- Left: CT. Right: PSMA PET, same axial level, [18F]PSMA-1007 tracer
- PET matrix 200×200, 4.1 mm in-plane voxel size
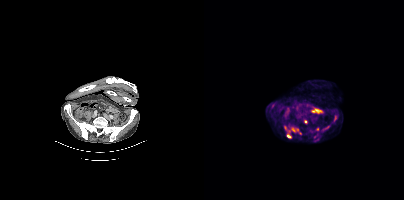
Findings: Coordinates are pixels of the whole 404×200 image, on the PET (right) panel. PSMA-avid tumor lesion bounding boxes (x0, y0)-(x1, y1): (292, 128)-(300, 133) / (324, 125)-(330, 130) / (287, 134)-(291, 138) / (334, 115)-(336, 121) / (285, 127)-(287, 132). Small PSMA-avid foci (2 to 4 PET voxels across) near (center x, center y): (305, 121) / (273, 105) / (317, 129) / (314, 136).